Technique: Two-panel axial: CT | PSMA PET, [18F]PSMA-1007 tracer. acquired on Siemens Biograph mCT Flow 20. slice 102 of 395.
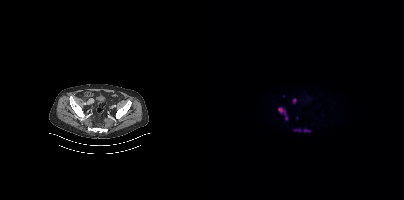
Findings: Coordinates are pixels of the whole 404×200 image, on the PET (right) panel. (showing 3 of 5 foci) PSMA-avid tumor lesion bounding boxes (x0, y0)-(x1, y1): (297, 129)-(307, 132) / (278, 108)-(284, 112). Small PSMA-avid focus (2 to 4 PET voxels across) near (center x, center y): (294, 101).